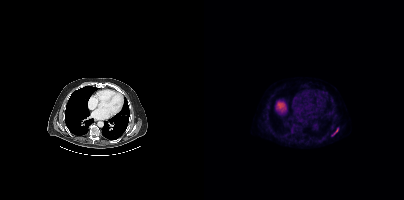
Coordinates are pixels of the whole 404×200 image, on the PET (right) panel. PSMA-avid tumor lesion bounding box (x1, y1, x2, y2): x1=333 y1=129 x2=338 y2=134. Paired axial CT (left) and PSMA PET (right), 18F-PSMA tracer. PET matrix 200×200, 4.1 mm in-plane voxel size.